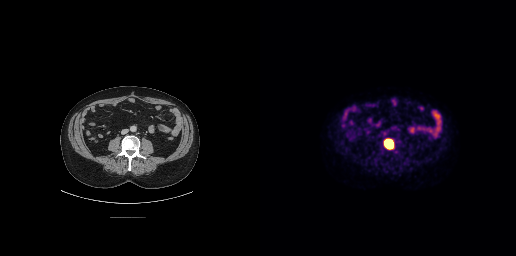
Coordinates are pixels of the whole 516×256 image, on the PET (right) panel. PSMA-avid tumor lesion bounding box (x0, y0)-(x1, y1): (383, 138)-(394, 149).